- Two-panel axial: CT | PSMA PET, [18F]PSMA-1007 tracer
- acquired on Siemens Biograph mCT Flow 20
- slice position z = -381 mm
- PET matrix 200×200, 4.1 mm in-plane voxel size
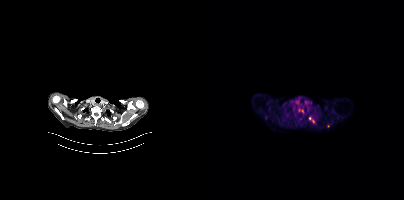
Findings: Coordinates are pixels of the whole 404×200 image, on the PET (right) panel. (showing 3 of 4 foci) PSMA-avid tumor lesion bounding box (x0,y0,x1,y1): [309,116,314,122]. Small PSMA-avid foci (2 to 4 PET voxels across) near (center x, center y): (328, 126), (302, 110).